modality: PSMA PET/CT | tracer: [18F]PSMA-1007 | view: axial | PET matrix: 200×200
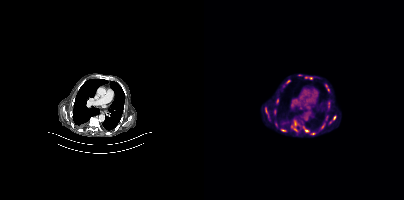
Coordinates are pixels of the whole 404×200 image, on the PET (right) panel. (showing 6 of 8 foci) PSMA-avid tumor lesion bounding boxes (x1, y1, x2, y2): x1=291 y1=120 x2=299 y2=131 | x1=265 y1=107 x2=269 y2=117 | x1=302 y1=126 x2=308 y2=131 | x1=274 y1=110 x2=276 y2=114. Small PSMA-avid foci (2 to 4 PET voxels across) near (center x, center y): (277, 101) | (334, 117).